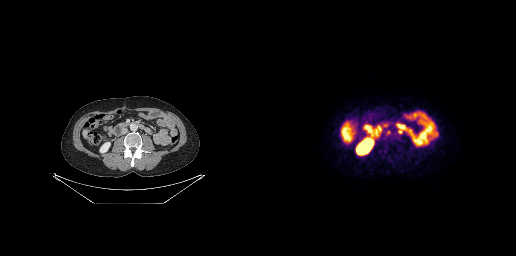
Paired axial CT (left) and PSMA PET (right), 18F tracer. Coordinates are pixels of the whole 516×256 image, on the PET (right) panel. (showing 1 of 2 foci) Small PSMA-avid focus (2 to 4 PET voxels across) near (center x, center y): (399, 131).